Left: CT. Right: PSMA PET, same axial level, 18F-PSMA tracer. Acquired on Siemens Biograph mCT Flow 20. PET matrix 200×200, 4.1 mm in-plane voxel size.
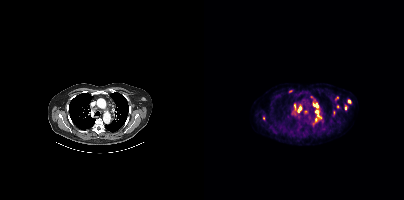
Coordinates are pixels of the whole 404×200 image, on the PET (right) panel. PSMA-avid tumor lesion bounding boxes (partial; 2 more foci not listed):
| # | x0 | y0 | x1 | y1 |
|---|---|---|---|---|
| 1 | 292 | 103 | 299 | 115 |
| 2 | 313 | 99 | 318 | 107 |
| 3 | 315 | 110 | 322 | 119 |
| 4 | 312 | 118 | 317 | 125 |
| 5 | 335 | 96 | 338 | 100 |
| 6 | 333 | 111 | 334 | 115 |
Small PSMA-avid foci (2 to 4 PET voxels across) near (center x, center y): (305, 111); (290, 91); (349, 102); (345, 108); (263, 118); (337, 106); (300, 107); (311, 96).